modality: PSMA PET/CT | tracer: 18F-PSMA | view: axial | PET matrix: 200×200
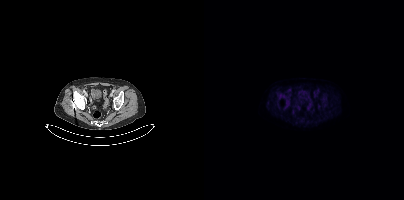
No tumor lesions annotated on this slice.